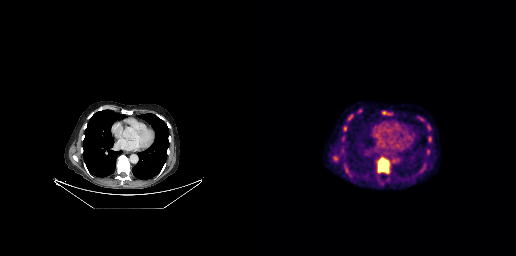
Coordinates are pixels of the whole 516×256 image, on the PET (right) panel. (showing 8 of 9 foci) PSMA-avid tumor lesion bounding boxes (x0,y0,x1,y1): [378,158,388,172], [347,114,353,120], [382,111,390,114], [357,109,362,113], [427,125,430,129], [334,156,337,160], [344,126,346,130]. Small PSMA-avid focus (2 to 4 PET voxels across) near (center x, center y): (429, 137).